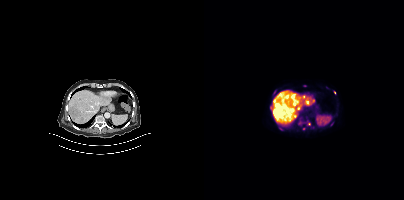
Technique: Left: CT. Right: PSMA PET, same axial level, 18F-PSMA tracer. slice 230 of 403. PET matrix 200×200, 4.1 mm in-plane voxel size.
Findings: Coordinates are pixels of the whole 404×200 image, on the PET (right) panel. Small PSMA-avid foci (2 to 4 PET voxels across) near (center x, center y): (309, 124); (334, 92).